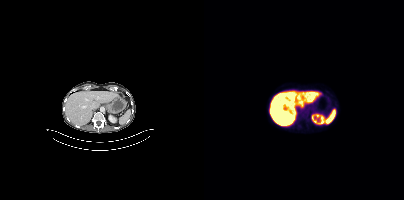
This slice has no annotated PSMA-avid lesion.